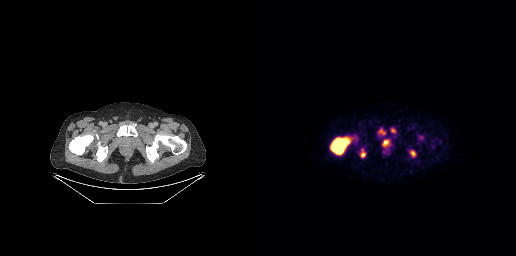
{"image_size":[516,256],"boxes_on":"pet_panel","coord_format":"x0,y0,x1,y1","partial":true,"lesion_bboxes":[[330,137,350,154],[410,150,415,157],[383,140,388,145],[379,129,385,134],[361,152,365,157],[391,128,395,132]],"modality":"PSMA PET/CT","view":"axial","tracer":"[18F]PSMA-1007"}